Paired axial CT (left) and PSMA PET (right), [68Ga]Ga-PSMA-11 tracer. Slice position z = -888 mm. PET matrix 200×200, 4.1 mm in-plane voxel size.
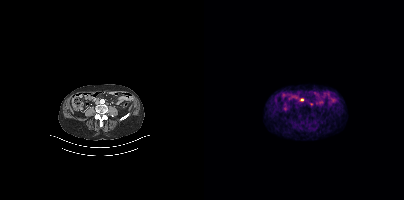
Coordinates are pixels of the whole 404×200 image, on the PET (right) panel. Small PSMA-avid focus (2 to 4 PET voxels across) near (center x, center y): (301, 99).